Paired axial CT (left) and PSMA PET (right), [18F]PSMA-1007 tracer. Acquired on Siemens Biograph mCT Flow 20. Slice 293 of 391. PET matrix 200×200, 4.1 mm in-plane voxel size.
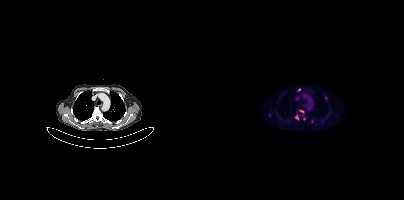
Coordinates are pixels of the whole 404×200 image, on the PET (right) panel. PSMA-avid tumor lesion bounding boxes:
| # | x0 | y0 | x1 | y1 |
|---|---|---|---|---|
| 1 | 295 | 115 | 298 | 119 |
| 2 | 299 | 110 | 304 | 112 |
Small PSMA-avid foci (2 to 4 PET voxels across) near (center x, center y): (325, 98); (299, 89); (303, 118).